Left: CT. Right: PSMA PET, same axial level, 18F-PSMA tracer. PET matrix 256×256, 2.7 mm in-plane voxel size.
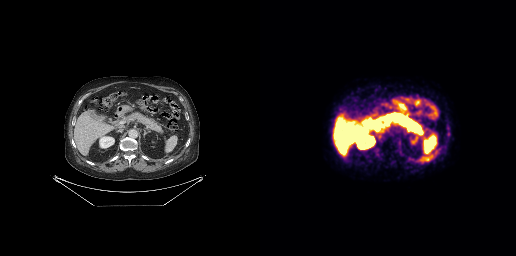
No PSMA-avid tumor lesions on this slice.